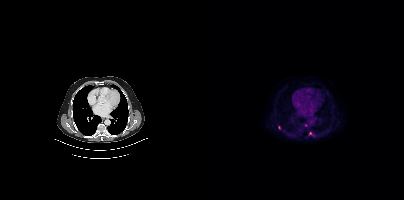
Coordinates are pixels of the whole 404×200 image, on the PET (right) panel. (showing 2 of 3 foci) Small PSMA-avid foci (2 to 4 PET voxels across) near (center x, center y): (279, 127); (310, 133). Two-panel axial: CT | PSMA PET, 18F-PSMA tracer.